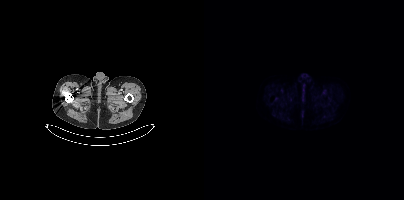
Left: CT. Right: PSMA PET, same axial level, 18F-PSMA tracer. Acquired on Siemens Biograph mCT Flow 20. Slice position z = -304 mm. PET matrix 200×200, 4.1 mm in-plane voxel size. This slice has no annotated PSMA-avid lesion.